Left: CT. Right: PSMA PET, same axial level, 18F-PSMA tracer. Slice 107 of 403. PET matrix 200×200, 4.1 mm in-plane voxel size.
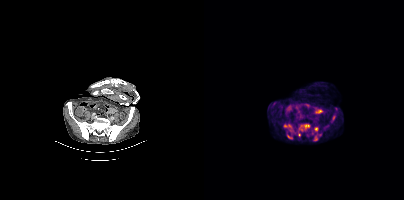
Coordinates are pixels of the whole 404×200 image, on the PET (right) panel. PSMA-avid tumor lesion bounding boxes (partial; 2 more foci not listed):
| # | x0 | y0 | x1 | y1 |
|---|---|---|---|---|
| 1 | 298 | 124 | 309 | 136 |
| 2 | 314 | 127 | 318 | 131 |
| 3 | 314 | 135 | 317 | 140 |
| 4 | 332 | 115 | 335 | 120 |
| 5 | 288 | 136 | 292 | 138 |
Small PSMA-avid foci (2 to 4 PET voxels across) near (center x, center y): (291, 129); (274, 103); (285, 125); (289, 125); (320, 134).